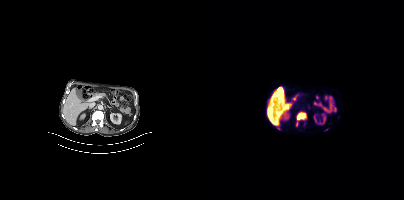
Paired axial CT (left) and PSMA PET (right), 18F-PSMA tracer. Acquired on Siemens Biograph mCT Flow 20. Coordinates are pixels of the whole 404×200 image, on the PET (right) panel. (showing 3 of 4 foci) PSMA-avid tumor lesion bounding boxes (x1, y1, x2, y2): x1=297 y1=112 x2=306 y2=120 / x1=276 y1=125 x2=279 y2=129. Small PSMA-avid focus (2 to 4 PET voxels across) near (center x, center y): (296, 123).